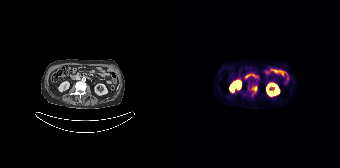
Technique: Left: CT. Right: PSMA PET, same axial level, 68Ga-PSMA tracer. acquired on Siemens Biograph 64-4R TruePoint.
Findings: Coordinates are pixels of the whole 340×168 image, on the PET (right) panel. PSMA-avid tumor lesion bounding box (x0, y0)-(x1, y1): (252, 86)-(257, 91).